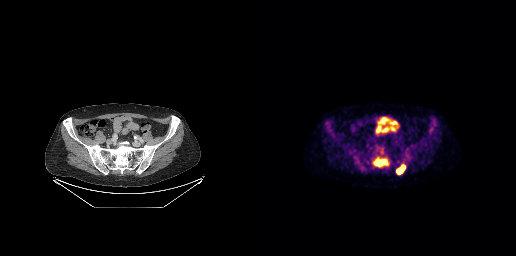
Coordinates are pixels of the whole 516×256 image, on the PET (right) panel. PSMA-avid tumor lesion bounding boxes:
| # | x0 | y0 | x1 | y1 |
|---|---|---|---|---|
| 1 | 373 | 157 | 388 | 166 |
| 2 | 396 | 164 | 405 | 174 |
Paired axial CT (left) and PSMA PET (right), [18F]PSMA-1007 tracer. PET matrix 256×256, 2.7 mm in-plane voxel size.